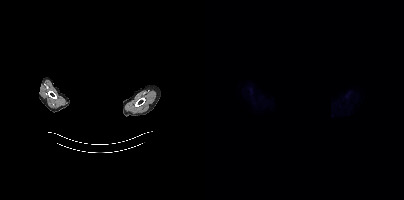
Findings: No tumor lesions annotated on this slice.
- Left: CT. Right: PSMA PET, same axial level, 18F tracer
- acquired on Siemens Biograph mCT Flow 20
- slice 342 of 383
- PET matrix 200×200, 4.1 mm in-plane voxel size
- an anonymization step blacked out a rectangle over the head in this scan